Head region blanked for anonymization (face removed).
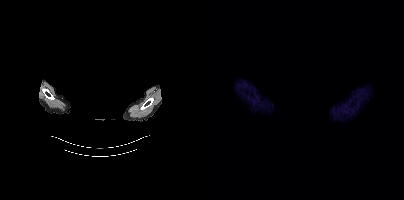
No tumor lesions annotated on this slice.